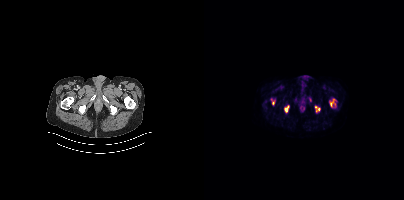
Coordinates are pixels of the whole 404×200 image, on the PET (right) panel. (showing 4 of 5 foci) PSMA-avid tumor lesion bounding boxes (x0, y0)-(x1, y1): (330, 99)-(335, 106) | (284, 105)-(288, 112) | (315, 106)-(319, 111) | (271, 99)-(274, 104).